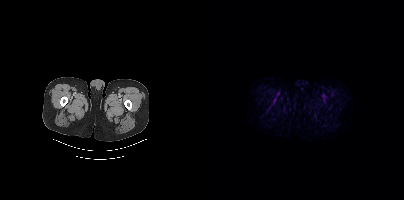
Technique: Paired axial CT (left) and PSMA PET (right), 18F-PSMA tracer. slice 26 of 435. PET matrix 200×200, 4.1 mm in-plane voxel size.
Findings: No tumor lesions annotated on this slice.